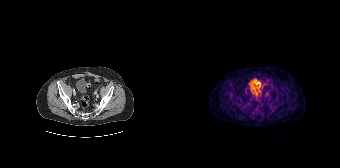
{"modality":"PSMA PET/CT","view":"axial","tracer":"68Ga","image_size":[340,168],"boxes_on":"pet_panel","coord_format":"x0,y0,x1,y1","lesion_bboxes":[],"small_foci_centers":[[268,91]]}